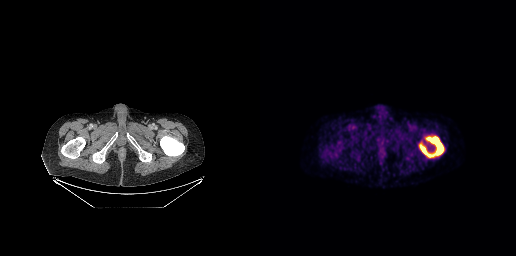
Findings: Coordinates are pixels of the whole 516×256 image, on the PET (right) panel. PSMA-avid tumor lesion bounding box (x1, y1, x2, y2): x1=419 y1=136 x2=443 y2=157.
- Two-panel axial: CT | PSMA PET, 18F-PSMA tracer
- acquired on GE Discovery 690
- slice position z = -964 mm